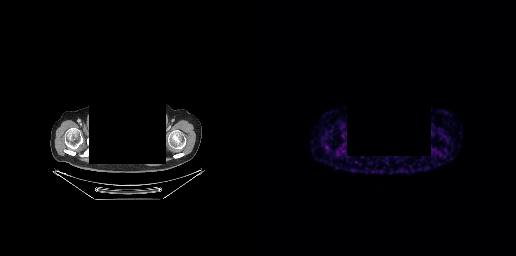
modality: PSMA PET/CT | tracer: 68Ga-PSMA | view: axial | PET matrix: 256×256 | deidentification: rectangular block over head set to black
This slice has no annotated PSMA-avid lesion.